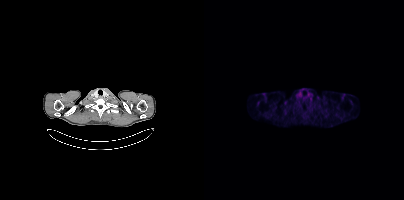
{"modality":"PSMA PET/CT","view":"axial","tracer":"18F","image_size":[404,200],"boxes_on":"pet_panel","coord_format":"x0,y0,x1,y1","psma_avid_lesions":false}